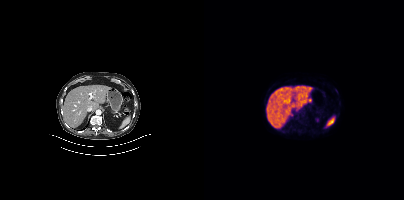
Technique: Two-panel axial: CT | PSMA PET, [18F]PSMA-1007 tracer. acquired on Siemens Biograph mCT Flow 20. slice position z = -612 mm. PET matrix 200×200, 4.1 mm in-plane voxel size.
Findings: This slice has no annotated PSMA-avid lesion.